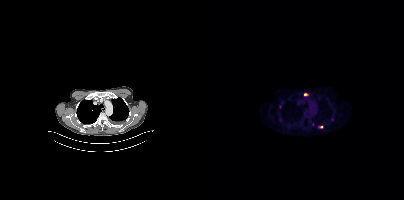
Coordinates are pixels of the whole 404×200 image, on the PET (right) panel. Small PSMA-avid foci (2 to 4 PET voxels across) near (center x, center y): (305, 94) | (280, 106) | (313, 124) | (321, 126) | (332, 119).